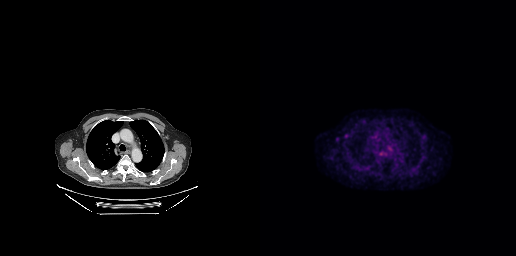
modality: PSMA PET/CT | tracer: [18F]PSMA-1007 | view: axial | PET matrix: 256×256
Coordinates are pixels of the whole 516×256 image, on the PET (right) panel. PSMA-avid tumor lesion bounding box (x0, y0)-(x1, y1): (344, 134)-(349, 137). Small PSMA-avid focus (2 to 4 PET voxels across) near (center x, center y): (337, 138).